Left: CT. Right: PSMA PET, same axial level, 18F-PSMA tracer. Slice 145 of 417.
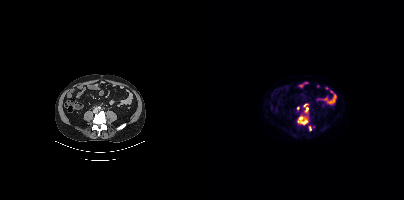
Coordinates are pixels of the whole 404×200 image, on the PET (right) panel. PSMA-avid tumor lesion bounding boxes:
| # | x0 | y0 | x1 | y1 |
|---|---|---|---|---|
| 1 | 297 | 116 | 307 | 124 |
| 2 | 303 | 104 | 308 | 112 |
| 3 | 309 | 126 | 311 | 130 |
Small PSMA-avid focus (2 to 4 PET voxels across) near (center x, center y): (298, 108).